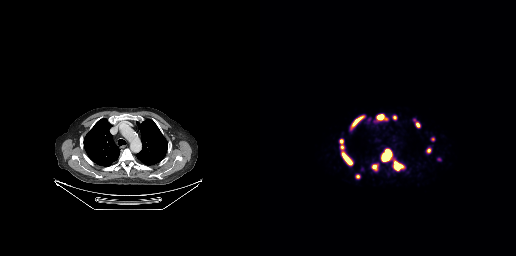
modality: PSMA PET/CT | tracer: 68Ga | view: axial
Coordinates are pixels of the whole 516×256 image, on the PET (right) panel. PSMA-avid tumor lesion bounding boxes (x1, y1, x2, y2): x1=382 y1=150 x2=391 y2=160 / x1=342 y1=153 x2=352 y2=164 / x1=352 y1=116 x2=363 y2=126 / x1=395 y1=162 x2=401 y2=169 / x1=413 y1=119 x2=420 y2=127 / x1=378 y1=115 x2=383 y2=119 / x1=340 y1=139 x2=343 y2=144 / x1=431 y1=137 x2=434 y2=141 / x1=437 y1=158 x2=441 y2=161. Small PSMA-avid foci (2 to 4 PET voxels across) near (center x, center y): (357, 176) / (394, 117) / (428, 150) / (374, 167) / (342, 147).